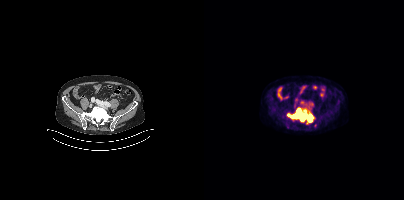
{"modality":"PSMA PET/CT","view":"axial","tracer":"18F-PSMA","image_size":[404,200],"boxes_on":"pet_panel","coord_format":"x0,y0,x1,y1","partial":true,"lesion_bboxes":[[287,108,315,124]]}